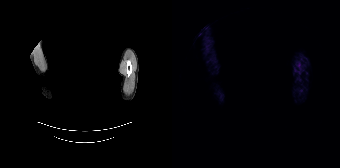
Technique: Left: CT. Right: PSMA PET, same axial level, [68Ga]Ga-PSMA-11 tracer. slice 174 of 195. PET matrix 168×168, 4.1 mm in-plane voxel size.
Note: An anonymization step blacked out a rectangle over the head in this scan.
Findings: No tumor lesions annotated on this slice.